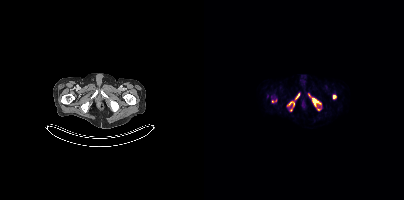
Findings: Coordinates are pixels of the whole 404×200 image, on the PET (right) panel. (showing 6 of 8 foci) PSMA-avid tumor lesion bounding boxes (x0,y0,x1,y1): [312,98,321,110] [287,101,294,106] [295,93,299,99]. Small PSMA-avid foci (2 to 4 PET voxels across) near (center x, center y): (334, 96) (291, 109) (272, 101).
Technique: Left: CT. Right: PSMA PET, same axial level, [18F]PSMA-1007 tracer. PET matrix 200×200, 4.1 mm in-plane voxel size.